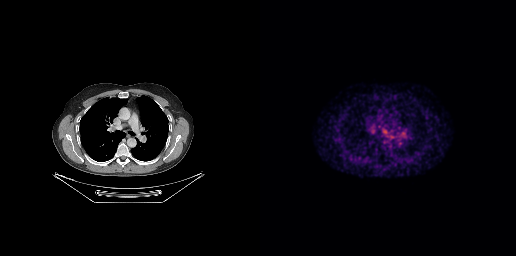
modality: PSMA PET/CT | tracer: 68Ga-PSMA | view: axial
Coordinates are pixels of the whole 516×256 image, on the PET (right) panel. Small PSMA-avid focus (2 to 4 PET voxels across) near (center x, center y): (384, 131).